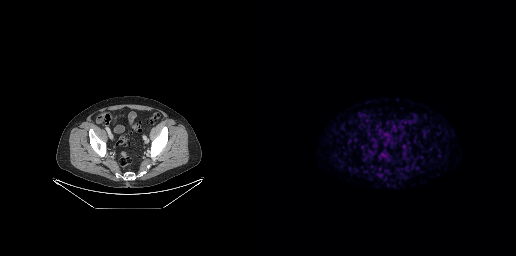
{"modality":"PSMA PET/CT","view":"axial","tracer":"[68Ga]Ga-PSMA-11","image_size":[516,256],"boxes_on":"pet_panel","coord_format":"x0,y0,x1,y1","psma_avid_lesions":false}